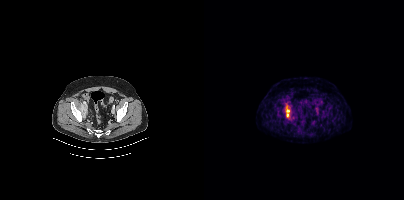
Coordinates are pixels of the whole 404×200 image, on the PET (right) panel. PSMA-avid tumor lesion bounding boxes:
| # | x0 | y0 | x1 | y1 |
|---|---|---|---|---|
| 1 | 285 | 104 | 290 | 118 |
Paired axial CT (left) and PSMA PET (right), 18F tracer. Acquired on Siemens Biograph mCT Flow 20. Slice 132 of 454. PET matrix 200×200, 4.1 mm in-plane voxel size.